Technique: Left: CT. Right: PSMA PET, same axial level, 18F-PSMA tracer. acquired on Siemens Biograph mCT Flow 20. slice 347 of 429.
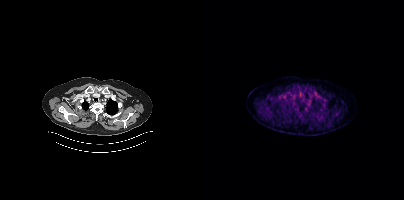
Findings: This slice has no annotated PSMA-avid lesion.